Technique: Paired axial CT (left) and PSMA PET (right), 68Ga tracer. slice 214 of 411. PET matrix 200×200, 4.1 mm in-plane voxel size.
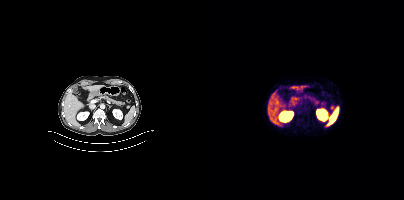
Findings: Coordinates are pixels of the whole 404×200 image, on the PET (right) panel. Small PSMA-avid focus (2 to 4 PET voxels across) near (center x, center y): (332, 107).